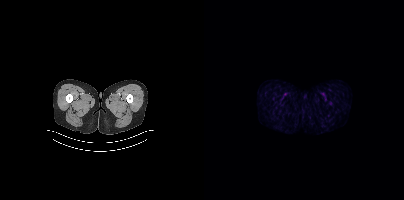
Left: CT. Right: PSMA PET, same axial level, 18F-PSMA tracer. Acquired on Siemens Biograph mCT Flow 20. Slice position z = -1610 mm. Negative for PSMA-avid disease on this slice.